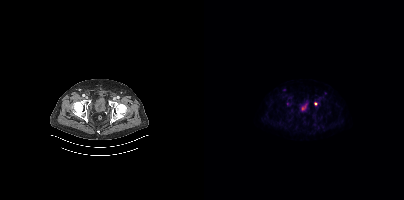
Paired axial CT (left) and PSMA PET (right), [18F]PSMA-1007 tracer. Acquired on Siemens Biograph mCT Flow 20. PET matrix 200×200, 4.1 mm in-plane voxel size. Coordinates are pixels of the whole 404×200 image, on the PET (right) panel. Small PSMA-avid focus (2 to 4 PET voxels across) near (center x, center y): (315, 103).